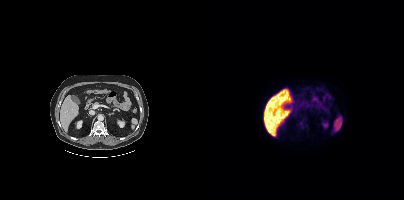
Negative for PSMA-avid disease on this slice.